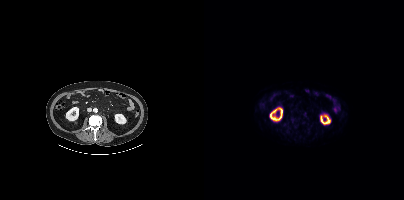
modality: PSMA PET/CT | tracer: 18F-PSMA | view: axial
Negative for PSMA-avid disease on this slice.